Two-panel axial: CT | PSMA PET, 18F-PSMA tracer. Slice position z = -1591 mm. PET matrix 200×200, 4.1 mm in-plane voxel size.
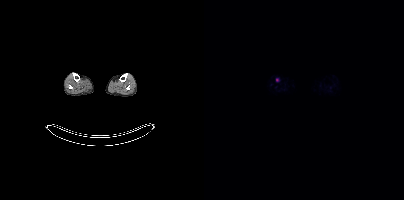
Coordinates are pixels of the whole 404×200 image, on the PET (right) panel. Small PSMA-avid focus (2 to 4 PET voxels across) near (center x, center y): (277, 80).